- Paired axial CT (left) and PSMA PET (right), 18F tracer
- acquired on Siemens Biograph mCT Flow 20
- slice 285 of 407
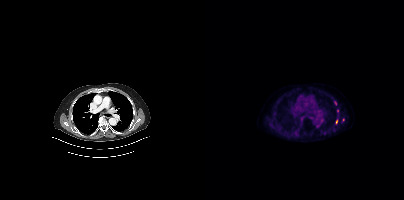
Findings: Coordinates are pixels of the whole 404×200 image, on the PET (right) panel. Small PSMA-avid foci (2 to 4 PET voxels across) near (center x, center y): (337, 110) / (336, 121) / (335, 103) / (343, 119).